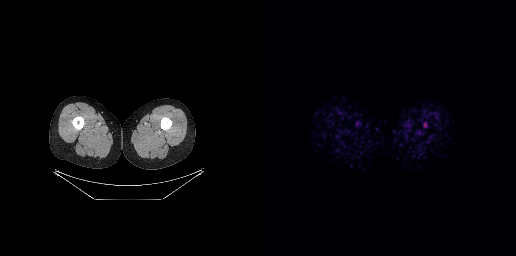
This slice has no annotated PSMA-avid lesion. Left: CT. Right: PSMA PET, same axial level, [68Ga]Ga-PSMA-11 tracer. Acquired on GE Discovery 690.